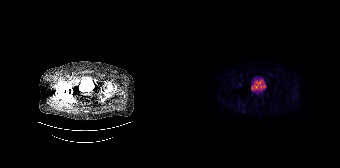
Coordinates are pixels of the whole 340×168 image, on the PET (right) panel. Small PSMA-avid focus (2 to 4 PET voxels across) near (center x, center y): (239, 84).